Technique: Two-panel axial: CT | PSMA PET, 18F tracer. acquired on GE Discovery 690. slice position z = -276 mm.
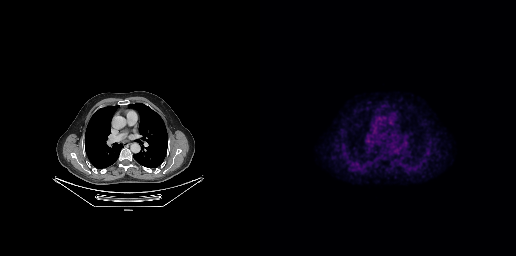
Findings: Coordinates are pixels of the whole 516×256 image, on the PET (right) panel. PSMA-avid tumor lesion bounding box (x0, y0)-(x1, y1): (374, 139)-(379, 144).